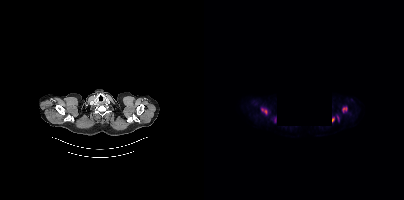
{"modality":"PSMA PET/CT","view":"axial","tracer":"[18F]PSMA-1007","image_size":[404,200],"boxes_on":"pet_panel","coord_format":"x0,y0,x1,y1","lesion_bboxes":[[261,108,267,114],[342,107,347,111],[275,118,276,122]],"small_foci_centers":[[333,119],[337,118]],"redaction":"black rectangle is a privacy mask"}